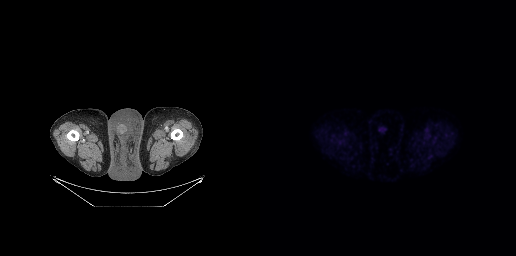
{"modality":"PSMA PET/CT","view":"axial","tracer":"[18F]PSMA-1007","image_size":[516,256],"boxes_on":"pet_panel","coord_format":"x0,y0,x1,y1","psma_avid_lesions":false}